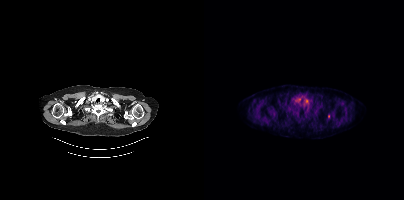
modality: PSMA PET/CT | tracer: 18F | view: axial
Only PSMA-avid lesion pieces thinner than 2 PET voxels on this slice (not listed).